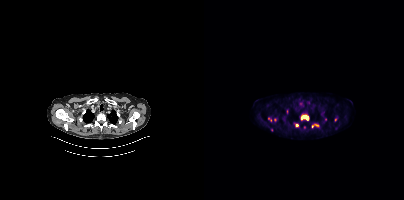
{"modality":"PSMA PET/CT","view":"axial","tracer":"[18F]PSMA-1007","image_size":[404,200],"boxes_on":"pet_panel","coord_format":"x0,y0,x1,y1","partial":true,"lesion_bboxes":[[300,114,309,120],[312,124,318,127]],"small_foci_centers":[[296,125],[335,119]]}